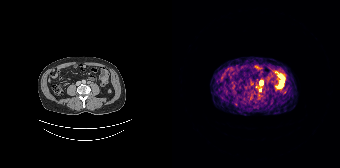
Coordinates are pixels of the whole 340×168 image, on the PET (right) panel. Small PSMA-avid foci (2 to 4 PET voxels across) near (center x, center y): (261, 82) / (260, 90).
modality: PSMA PET/CT | tracer: 68Ga | view: axial